Technique: Left: CT. Right: PSMA PET, same axial level, 18F-PSMA tracer. acquired on Siemens Biograph mCT Flow 20.
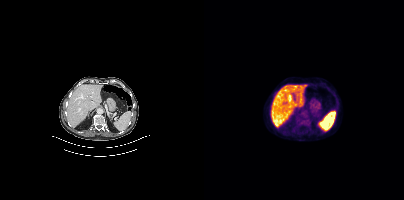
Findings: Negative for PSMA-avid disease on this slice.